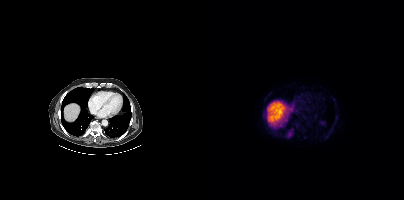
This slice has no annotated PSMA-avid lesion. Left: CT. Right: PSMA PET, same axial level, 18F tracer.